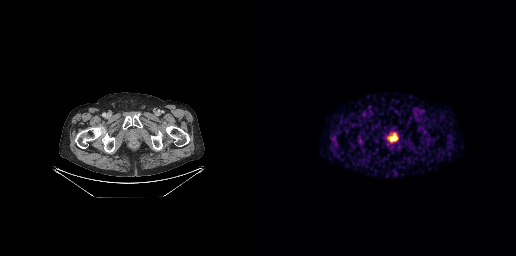
{"modality":"PSMA PET/CT","view":"axial","tracer":"[68Ga]Ga-PSMA-11","image_size":[516,256],"boxes_on":"pet_panel","coord_format":"x0,y0,x1,y1","lesion_bboxes":[[390,134,397,141]]}